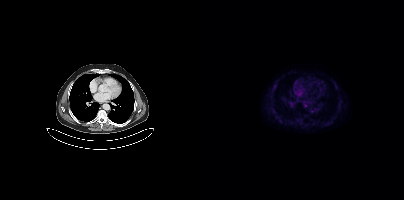
Coordinates are pixels of the whole 404×200 image, on the PET (right) panel. Small PSMA-avid focus (2 to 4 PET voxels across) near (center x, center y): (305, 105).